- Two-panel axial: CT | PSMA PET, [18F]PSMA-1007 tracer
- PET matrix 200×200, 4.1 mm in-plane voxel size
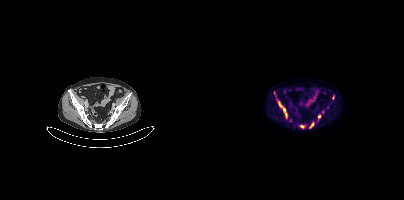
Findings: Coordinates are pixels of the whole 404×200 image, on the PET (right) panel. (showing 6 of 7 foci) PSMA-avid tumor lesion bounding boxes (x0,y0,x1,y1): [276,99,287,118]; [309,122,313,128]; [332,95,334,99]; [300,125,304,128]. Small PSMA-avid foci (2 to 4 PET voxels across) near (center x, center y): (319, 116); (274, 92).